Two-panel axial: CT | PSMA PET, 18F tracer. PET matrix 256×256, 2.7 mm in-plane voxel size.
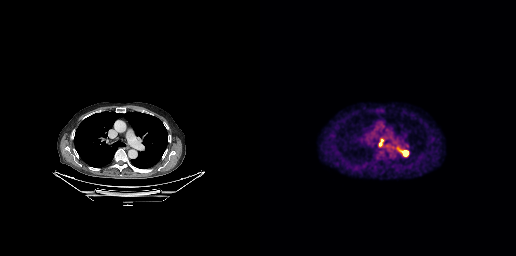
Coordinates are pixels of the whole 516×256 image, on the PET (right) panel. PSMA-avid tumor lesion bounding boxes (x0, y0)-(x1, y1): (397, 147)-(408, 156) / (379, 139)-(383, 146). Small PSMA-avid focus (2 to 4 PET voxels across) near (center x, center y): (392, 147).